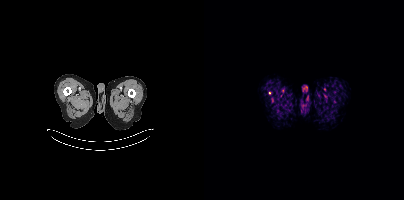
- Paired axial CT (left) and PSMA PET (right), 18F-PSMA tracer
- slice 6 of 429
Findings: Coordinates are pixels of the whole 404×200 image, on the PET (right) panel. Small PSMA-avid focus (2 to 4 PET voxels across) near (center x, center y): (269, 92).